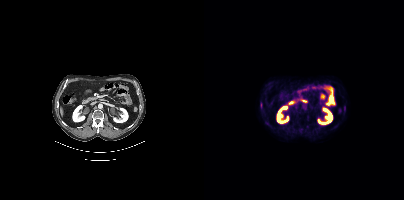
Two-panel axial: CT | PSMA PET, [18F]PSMA-1007 tracer. No PSMA-avid tumor lesions on this slice.